- Two-panel axial: CT | PSMA PET, [18F]PSMA-1007 tracer
- PET matrix 200×200, 4.1 mm in-plane voxel size
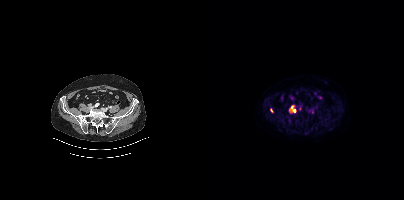
Findings: Coordinates are pixels of the whole 404×200 image, on the PET (right) panel. PSMA-avid tumor lesion bounding box (x1, y1, x2, y2): x1=290 y1=106 x2=295 y2=111.